- Left: CT. Right: PSMA PET, same axial level, [18F]PSMA-1007 tracer
- slice 213 of 401
- PET matrix 200×200, 4.1 mm in-plane voxel size
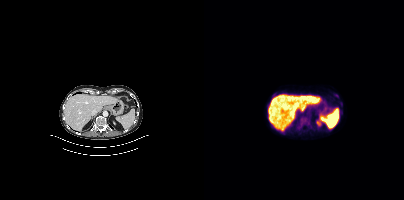
Findings: No PSMA-avid tumor lesions on this slice.